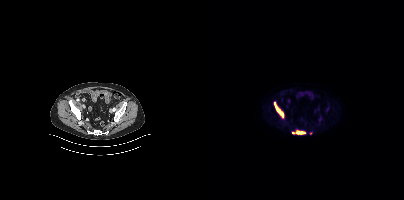
- Two-panel axial: CT | PSMA PET, 18F tracer
Findings: Coordinates are pixels of the whole 404×200 image, on the PET (right) panel. PSMA-avid tumor lesion bounding boxes (x0, y0)-(x1, y1): (274, 103)-(283, 117) / (296, 130)-(305, 134). Small PSMA-avid focus (2 to 4 PET voxels across) near (center x, center y): (293, 132).